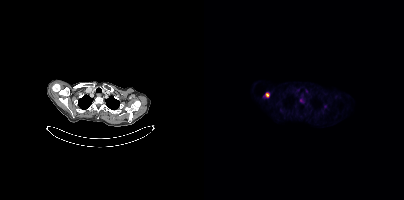
Coordinates are pixels of the whole 404×200 image, on the PET (right) panel. PSMA-avid tumor lesion bounding box (x1, y1, x2, y2): x1=263 y1=92 x2=269 y2=97. Small PSMA-avid focus (2 to 4 PET voxels across) near (center x, center y): (300, 100).
modality: PSMA PET/CT | tracer: 18F | view: axial | PET matrix: 200×200